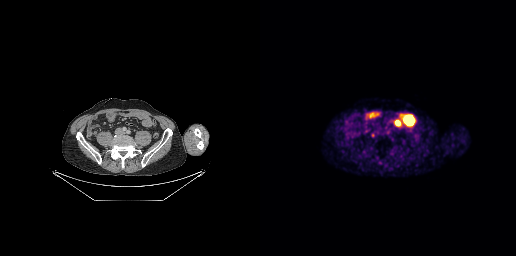
Technique: Two-panel axial: CT | PSMA PET, [68Ga]Ga-PSMA-11 tracer. PET matrix 256×256, 2.7 mm in-plane voxel size.
Findings: Coordinates are pixels of the whole 516×256 image, on the PET (right) panel. Small PSMA-avid focus (2 to 4 PET voxels across) near (center x, center y): (372, 135).